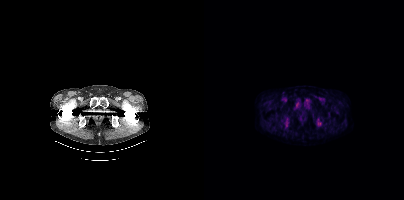
{"image_size":[404,200],"boxes_on":"pet_panel","coord_format":"x0,y0,x1,y1","psma_avid_lesions":false,"modality":"PSMA PET/CT","view":"axial","tracer":"18F"}